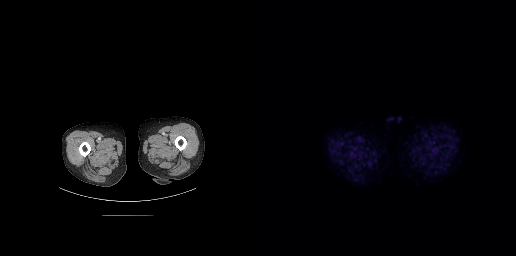
No PSMA-avid tumor lesions on this slice.
modality: PSMA PET/CT | tracer: 18F | view: axial